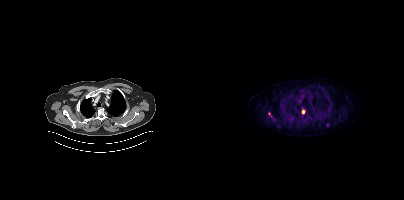
Findings: Coordinates are pixels of the whole 404×200 image, on the PET (right) panel. (showing 1 of 4 foci) PSMA-avid tumor lesion bounding box (x0,y0,x1,y1): [301,110,304,114].
- Paired axial CT (left) and PSMA PET (right), [18F]PSMA-1007 tracer
- slice position z = -952 mm
- PET matrix 200×200, 4.1 mm in-plane voxel size